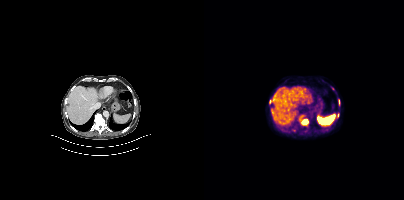
Coordinates are pixels of the whole 404×200 image, on the PET (right) panel. (showing 3 of 4 foci) PSMA-avid tumor lesion bounding box (x0,y0,x1,y1): [299,118,308,125]. Small PSMA-avid foci (2 to 4 PET voxels across) near (center x, center y): (270, 101), (337, 115).